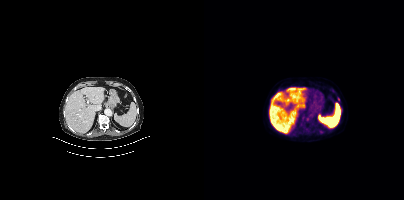
Two-panel axial: CT | PSMA PET, 18F-PSMA tracer. Slice position z = -1203 mm. Coordinates are pixels of the whole 404×200 image, on the PET (right) panel. Small PSMA-avid focus (2 to 4 PET voxels across) near (center x, center y): (338, 99).